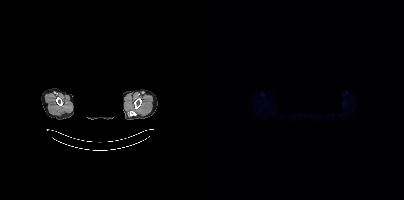
Left: CT. Right: PSMA PET, same axial level, 18F tracer. PET matrix 200×200, 4.1 mm in-plane voxel size. Privacy masking over the head, with the pixels inside a rectangle set to black. Negative for PSMA-avid disease on this slice.